Two-panel axial: CT | PSMA PET, [68Ga]Ga-PSMA-11 tracer.
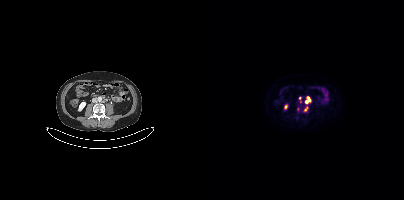
Coordinates are pixels of the whole 404×200 image, on the PET (right) panel. PSMA-avid tumor lesion bounding boxes (x0, y0)-(x1, y1): (297, 108)-(302, 112); (306, 97)-(310, 102); (304, 107)-(307, 111); (299, 97)-(301, 102).